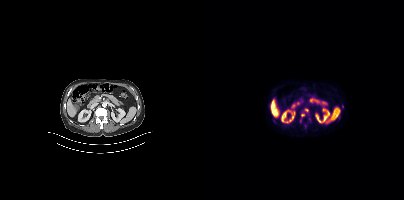
{"modality":"PSMA PET/CT","view":"axial","tracer":"18F","image_size":[404,200],"boxes_on":"pet_panel","coord_format":"x0,y0,x1,y1","partial":true,"lesion_bboxes":[[342,104,343,108]],"small_foci_centers":[[306,109],[302,114],[273,119]]}